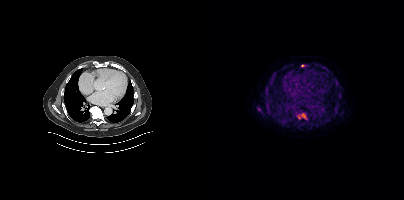
Findings: Coordinates are pixels of the whole 404×200 image, on the PET (right) panel. PSMA-avid tumor lesion bounding boxes (x0, y0)-(x1, y1): (299, 110)-(306, 115) / (265, 103)-(270, 108) / (271, 72)-(276, 78) / (322, 66)-(326, 70) / (265, 87)-(269, 91). Small PSMA-avid foci (2 to 4 PET voxels across) near (center x, center y): (336, 82) / (302, 65) / (334, 115) / (271, 115).
Technique: Left: CT. Right: PSMA PET, same axial level, [18F]PSMA-1007 tracer.